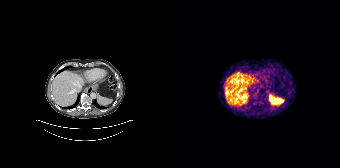
Technique: Paired axial CT (left) and PSMA PET (right), 68Ga tracer. acquired on Siemens Biograph 64-4R TruePoint. slice position z = -958 mm. PET matrix 168×168, 4.1 mm in-plane voxel size.
Findings: No PSMA-avid tumor lesions on this slice.